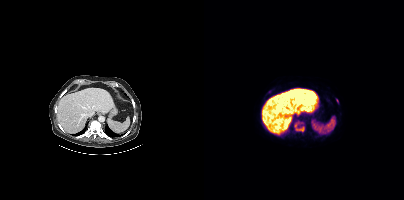
Technique: Paired axial CT (left) and PSMA PET (right), 18F-PSMA tracer.
Findings: Coordinates are pixels of the whole 404×200 image, on the PET (right) panel. PSMA-avid tumor lesion bounding box (x0, y0)-(x1, y1): (294, 120)-(304, 132). Small PSMA-avid foci (2 to 4 PET voxels across) near (center x, center y): (337, 100) | (269, 91).